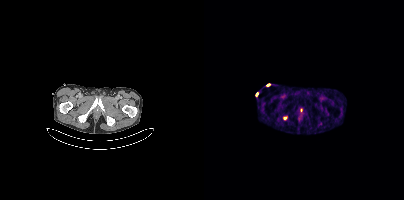
- Paired axial CT (left) and PSMA PET (right), 68Ga tracer
- PET matrix 200×200, 4.1 mm in-plane voxel size
Findings: Coordinates are pixels of the whole 404×200 image, on the PET (right) panel. PSMA-avid tumor lesion bounding box (x0, y0)-(x1, y1): (283, 116)-(287, 119).